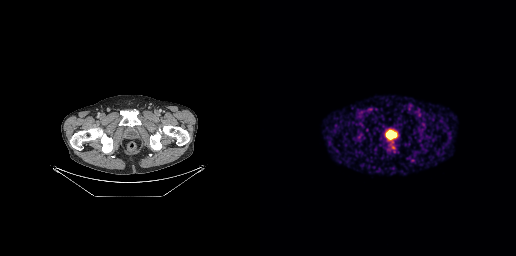
Coordinates are pixels of the whole 516×256 image, on the PET (right) panel. PSMA-avid tumor lesion bounding boxes:
| # | x0 | y0 | x1 | y1 |
|---|---|---|---|---|
| 1 | 386 | 131 | 394 | 138 |
Paired axial CT (left) and PSMA PET (right), [68Ga]Ga-PSMA-11 tracer. Acquired on GE Discovery 690. PET matrix 256×256, 2.7 mm in-plane voxel size.